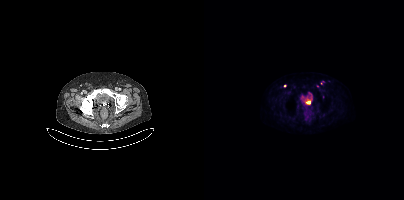
Coordinates are pixels of the whole 404×200 image, on the PET (right) panel. (showing 1 of 3 foci) Small PSMA-avid focus (2 to 4 PET voxels across) near (center x, center y): (285, 85).